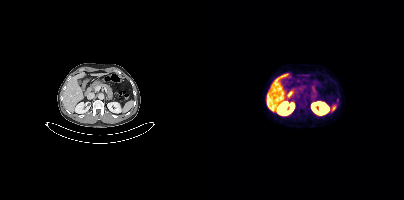
Paired axial CT (left) and PSMA PET (right), [18F]PSMA-1007 tracer. Acquired on Siemens Biograph mCT Flow 20. PET matrix 200×200, 4.1 mm in-plane voxel size. Coordinates are pixels of the whole 404×200 image, on the PET (right) panel. Small PSMA-avid focus (2 to 4 PET voxels across) near (center x, center y): (337, 100).